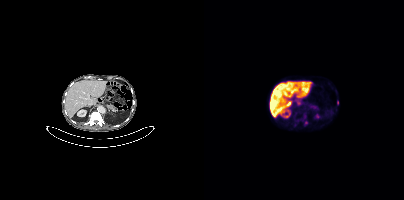
Coordinates are pixels of the whole 404×200 image, on the PET (right) panel. (showing 2 of 3 foci) PSMA-avid tumor lesion bounding box (x0,y0,x1,y1): [304,121,307,125]. Small PSMA-avid focus (2 to 4 PET voxels across) near (center x, center y): (337, 102). Left: CT. Right: PSMA PET, same axial level, 18F tracer. Acquired on Siemens Biograph mCT Flow 20. PET matrix 200×200, 4.1 mm in-plane voxel size.